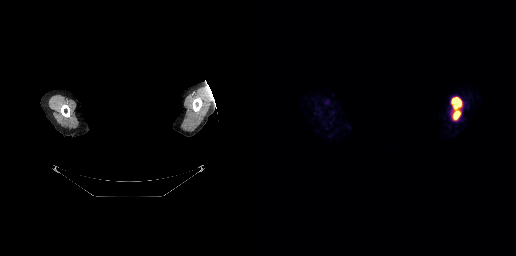
Paired axial CT (left) and PSMA PET (right), [68Ga]Ga-PSMA-11 tracer. A rectangular block over the head has been blanked out for de-identification. Coordinates are pixels of the whole 516×256 image, on the PET (right) panel. PSMA-avid tumor lesion bounding box (x0, y0)-(x1, y1): (451, 97)-(461, 119).